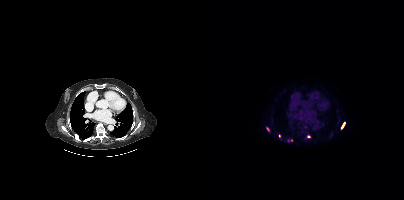
{"modality":"PSMA PET/CT","view":"axial","tracer":"[18F]PSMA-1007","image_size":[404,200],"boxes_on":"pet_panel","coord_format":"x0,y0,x1,y1","partial":true,"lesion_bboxes":[[341,122,345,128],[306,135,310,138],[266,127,269,131]],"small_foci_centers":[[279,135],[288,140]]}